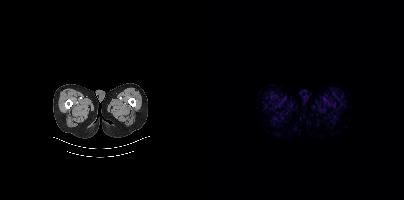
No tumor lesions annotated on this slice.